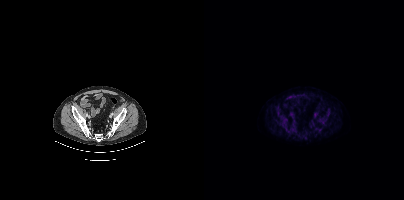
Left: CT. Right: PSMA PET, same axial level, [18F]PSMA-1007 tracer. No PSMA-avid tumor lesions on this slice.